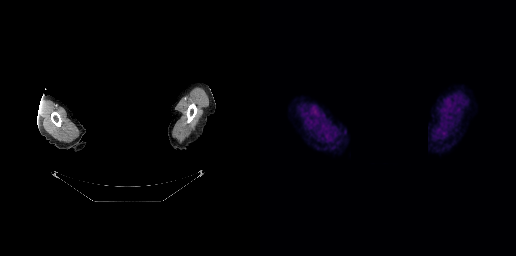
Technique: Two-panel axial: CT | PSMA PET, 18F-PSMA tracer.
Note: Face de-identified by blanking a block of the head.
Findings: No PSMA-avid tumor lesions on this slice.